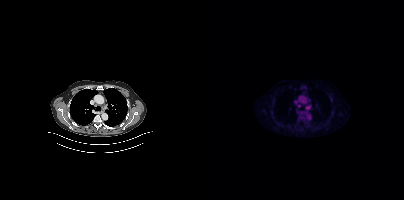
Findings: Negative for PSMA-avid disease on this slice.
- Paired axial CT (left) and PSMA PET (right), [18F]PSMA-1007 tracer
- PET matrix 200×200, 4.1 mm in-plane voxel size